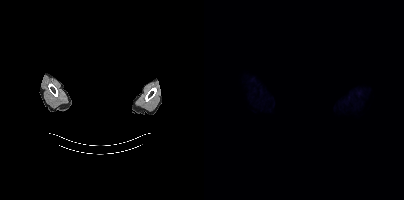
Findings: No PSMA-avid tumor lesions on this slice.
Technique: Paired axial CT (left) and PSMA PET (right), 18F tracer. acquired on Siemens Biograph mCT Flow 20. slice position z = -322 mm.
Note: Privacy masking over the head, with the pixels inside a rectangle set to black.